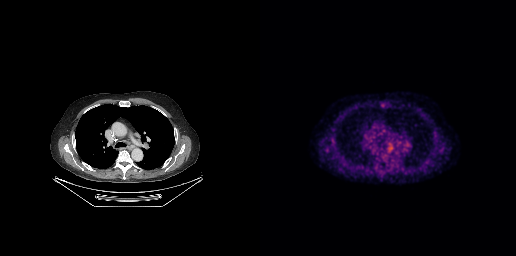
No PSMA-avid tumor lesions on this slice.